Technique: Left: CT. Right: PSMA PET, same axial level, [18F]PSMA-1007 tracer. PET matrix 200×200, 4.1 mm in-plane voxel size.
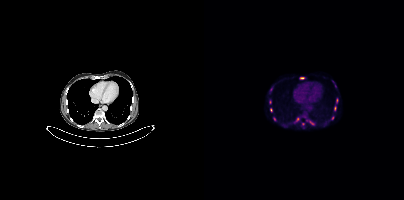
Findings: Coordinates are pixels of the whole 404×200 image, on the PET (right) panel. (showing 6 of 9 foci) PSMA-avid tumor lesion bounding box (x1, y1, x2, y2): x1=300 y1=77 x2=304 y2=79. Small PSMA-avid foci (2 to 4 PET voxels across) near (center x, center y): (335, 108) / (271, 109) / (311, 122) / (297, 119) / (302, 123).